Technique: Left: CT. Right: PSMA PET, same axial level, 18F tracer. slice position z = -1616 mm.
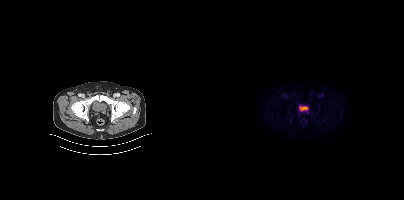
Findings: Coordinates are pixels of the whole 404×200 image, on the PET (right) panel. Small PSMA-avid foci (2 to 4 PET voxels across) near (center x, center y): (308, 113) | (299, 115).